- any black rectangle over the head is a privacy mask, not anatomy
- Two-panel axial: CT | PSMA PET, 18F-PSMA tracer
- acquired on Siemens Biograph mCT Flow 20
- slice position z = 559 mm
- PET matrix 200×200, 4.1 mm in-plane voxel size
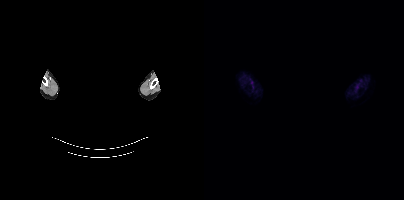
Findings: No PSMA-avid tumor lesions on this slice.